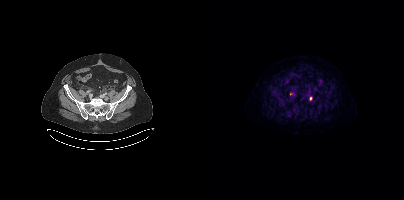
Coordinates are pixels of the whole 404×200 image, on the PET (right) panel. Small PSMA-avid focus (2 to 4 PET voxels across) near (center x, center y): (310, 98).